- the head region is masked for de-identification
- Left: CT. Right: PSMA PET, same axial level, 18F tracer
- slice 403 of 405
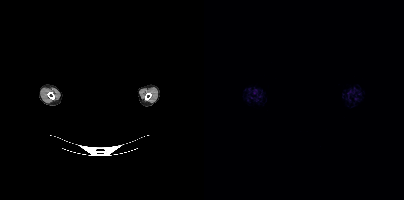
Findings: No PSMA-avid tumor lesions on this slice.